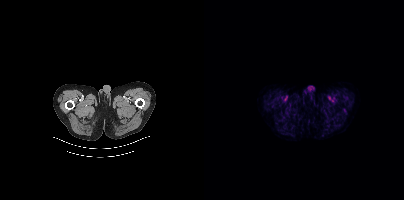
{"modality":"PSMA PET/CT","view":"axial","tracer":"[18F]PSMA-1007","image_size":[404,200],"boxes_on":"pet_panel","coord_format":"x0,y0,x1,y1","psma_avid_lesions":false}